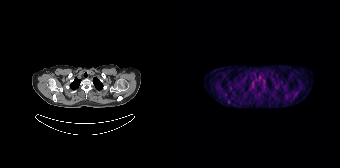
- Two-panel axial: CT | PSMA PET, 68Ga-PSMA tracer
- slice 154 of 195
Findings: Coordinates are pixels of the whole 340×168 image, on the PET (right) panel. Small PSMA-avid focus (2 to 4 PET voxels across) near (center x, center y): (228, 102).